modality: PSMA PET/CT | tracer: 18F | view: axial
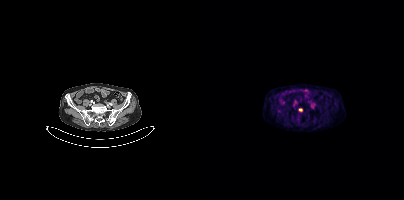
Coordinates are pixels of the whole 404×200 image, on the PET (right) panel. Small PSMA-avid focus (2 to 4 PET voxels across) near (center x, center y): (300, 110).